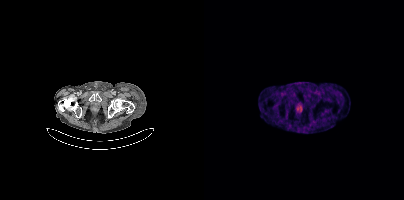
- Two-panel axial: CT | PSMA PET, 68Ga tracer
- acquired on Siemens Biograph mCT Flow 20
- slice 61 of 413
- PET matrix 200×200, 4.1 mm in-plane voxel size
Findings: Coordinates are pixels of the whole 404×200 image, on the PET (right) panel. PSMA-avid tumor lesion bounding box (x1, y1, x2, y2): x1=296 y1=106 x2=301 y2=111.